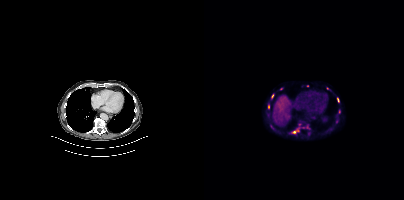
Coordinates are pixels of the whole 404×200 image, on the PET (right) panel. (showing 6 of 7 foci) Small PSMA-avid foci (2 to 4 PET voxels across) near (center x, center y): (272, 95); (294, 132); (337, 99); (268, 106); (339, 111); (327, 88). Two-panel axial: CT | PSMA PET, 18F tracer. PET matrix 200×200, 4.1 mm in-plane voxel size.